Two-panel axial: CT | PSMA PET, 18F tracer. Acquired on Siemens Biograph 64-4R TruePoint.
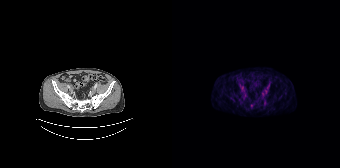
Coordinates are pixels of the whole 340×168 image, on the PET (right) panel. (showing 2 of 4 foci) Small PSMA-avid foci (2 to 4 PET voxels across) near (center x, center y): (268, 87); (251, 105).